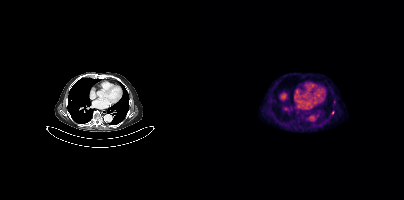
Findings: Coordinates are pixels of the whole 404×200 image, on the PET (right) panel. Small PSMA-avid focus (2 to 4 PET voxels across) near (center x, center y): (332, 112).
Technique: Paired axial CT (left) and PSMA PET (right), 18F-PSMA tracer. slice 264 of 401. PET matrix 200×200, 4.1 mm in-plane voxel size.